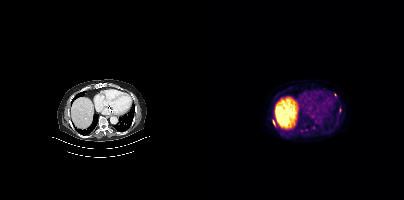
Two-panel axial: CT | PSMA PET, [18F]PSMA-1007 tracer. Slice position z = -1141 mm. PET matrix 200×200, 4.1 mm in-plane voxel size. Coordinates are pixels of the whole 404×200 image, on the PET (right) panel. (showing 3 of 5 foci) PSMA-avid tumor lesion bounding boxes (x1, y1, x2, y2): x1=273 y1=120 x2=275 y2=125 | x1=339 y1=108 x2=340 y2=112. Small PSMA-avid focus (2 to 4 PET voxels across) near (center x, center y): (335, 94).